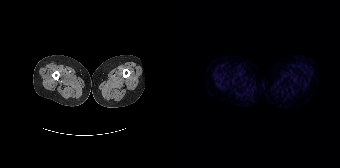
Negative for PSMA-avid disease on this slice.